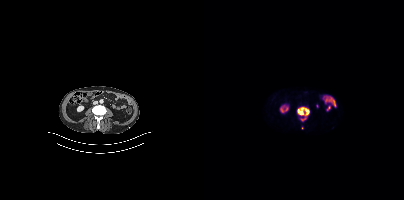
- Two-panel axial: CT | PSMA PET, 18F-PSMA tracer
- acquired on Siemens Biograph mCT Flow 20
- slice position z = -640 mm
- PET matrix 200×200, 4.1 mm in-plane voxel size
Findings: Coordinates are pixels of the whole 404×200 image, on the PET (right) panel. PSMA-avid tumor lesion bounding box (x0,y0,x1,y1): [297,107,309,121]. Small PSMA-avid focus (2 to 4 PET voxels across) near (center x, center y): (302, 127).